Two-panel axial: CT | PSMA PET, [18F]PSMA-1007 tracer. Acquired on GE Discovery 690. PET matrix 256×256, 2.7 mm in-plane voxel size.
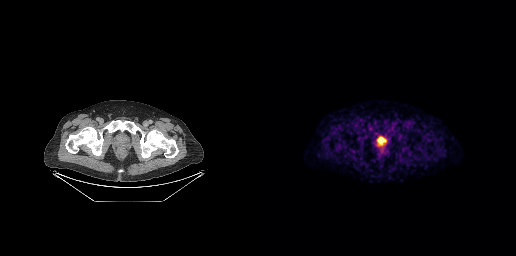
Coordinates are pixels of the whole 516×256 image, on the PET (right) panel. PSMA-avid tumor lesion bounding boxes:
| # | x0 | y0 | x1 | y1 |
|---|---|---|---|---|
| 1 | 378 | 137 | 384 | 142 |